modality: PSMA PET/CT | tracer: [18F]PSMA-1007 | view: axial | PET matrix: 200×200
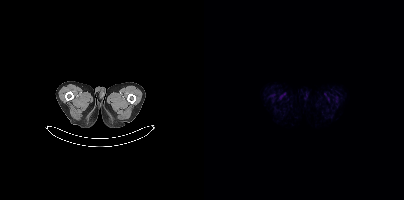
This slice has no annotated PSMA-avid lesion.